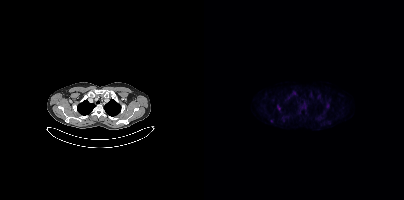
Coordinates are pixels of the whole 404×200 image, on the PET (right) panel. Small PSMA-avid focus (2 to 4 PET voxels across) near (center x, center y): (278, 107).